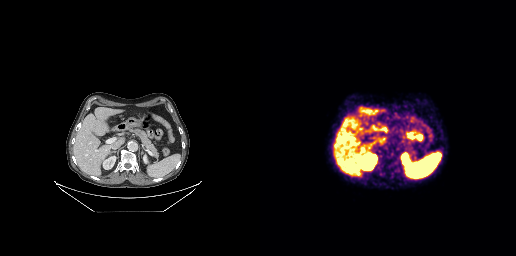
Left: CT. Right: PSMA PET, same axial level, 68Ga-PSMA tracer. Acquired on GE Discovery 690. Slice 149 of 263. Negative for PSMA-avid disease on this slice.